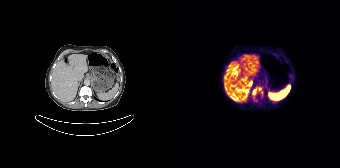
{"modality":"PSMA PET/CT","view":"axial","tracer":"68Ga-PSMA","image_size":[340,168],"boxes_on":"pet_panel","coord_format":"x0,y0,x1,y1","partial":true,"lesion_bboxes":[[252,88,256,94]],"small_foci_centers":[[260,89]]}